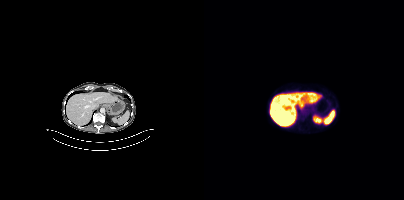
This slice has no annotated PSMA-avid lesion. Left: CT. Right: PSMA PET, same axial level, 18F-PSMA tracer. PET matrix 200×200, 4.1 mm in-plane voxel size.